Paired axial CT (left) and PSMA PET (right), [18F]PSMA-1007 tracer.
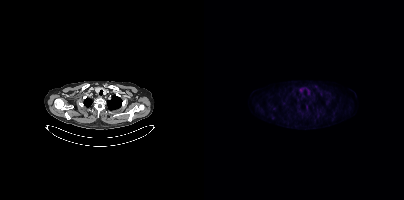
This slice has no annotated PSMA-avid lesion.